Paired axial CT (left) and PSMA PET (right), 18F tracer. Acquired on GE Discovery 690.
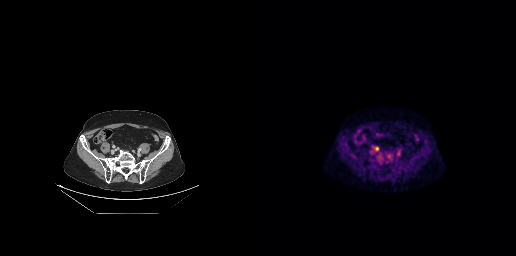
Coordinates are pixels of the whole 516×256 image, on the PET (right) panel. Small PSMA-avid focus (2 to 4 PET voxels across) near (center x, center y): (377, 148).